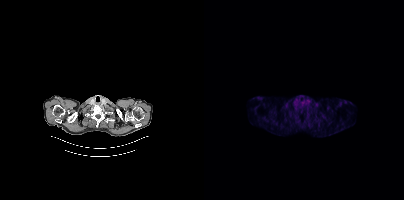
{"modality":"PSMA PET/CT","view":"axial","tracer":"18F","image_size":[404,200],"boxes_on":"pet_panel","coord_format":"x0,y0,x1,y1","psma_avid_lesions":false}